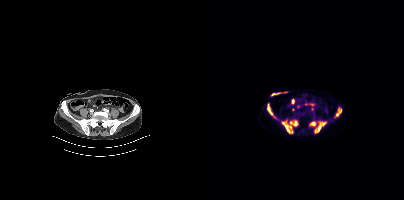
Coordinates are pixels of the whole 404×200 image, on the PET (right) panel. PSMA-avid tumor lesion bounding boxes (x0, y0)-(x1, y1): (282, 120)-(298, 133); (315, 121)-(326, 132); (267, 103)-(276, 118); (336, 108)-(341, 116); (310, 121)-(315, 126).